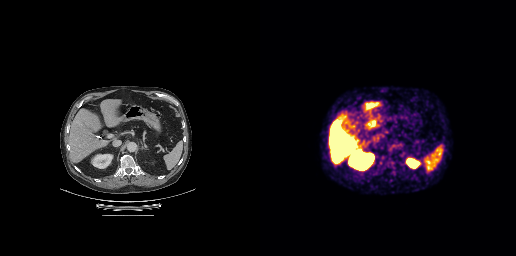
This slice has no annotated PSMA-avid lesion.